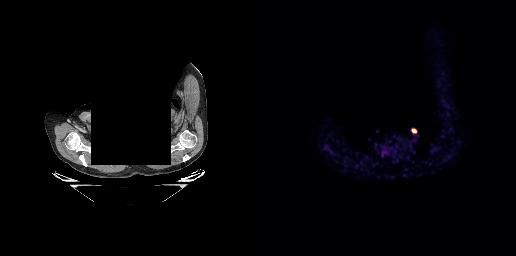
Two-panel axial: CT | PSMA PET, [18F]PSMA-1007 tracer. An anonymization step blacked out a rectangle over the head in this scan. Coordinates are pixels of the whole 516×256 image, on the PET (right) panel. PSMA-avid tumor lesion bounding box (x1, y1, x2, y2): x1=412 y1=129 x2=416 y2=132.